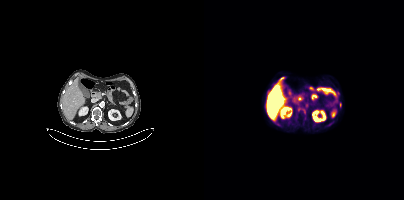
Findings: Coordinates are pixels of the whole 404×200 image, on the PET (right) panel. PSMA-avid tumor lesion bounding box (x1, y1, x2, y2): x1=303 y1=109 x2=305 y2=113. Small PSMA-avid foci (2 to 4 PET voxels across) near (center x, center y): (340, 104); (299, 109).
- Two-panel axial: CT | PSMA PET, 18F tracer
- acquired on Siemens Biograph mCT Flow 20
- slice position z = -678 mm
- PET matrix 200×200, 4.1 mm in-plane voxel size